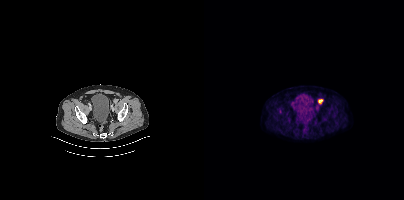
Coordinates are pixels of the whole 404×200 image, on the PET (right) panel. PSMA-avid tumor lesion bounding box (x0, y0)-(x1, y1): (318, 99)-(323, 104).